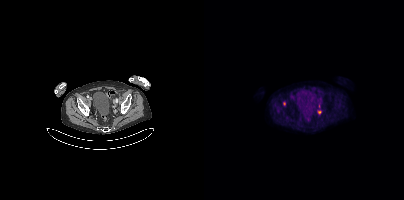
- Paired axial CT (left) and PSMA PET (right), 18F-PSMA tracer
- acquired on Siemens Biograph mCT Flow 20
- PET matrix 200×200, 4.1 mm in-plane voxel size
Findings: Coordinates are pixels of the whole 404×200 image, on the PET (right) panel. (showing 2 of 3 foci) Small PSMA-avid foci (2 to 4 PET voxels across) near (center x, center y): (284, 103); (319, 112).